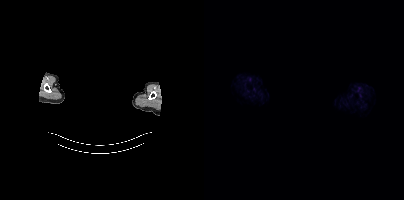
deidentification: privacy mask over head | modality: PSMA PET/CT | tracer: [18F]PSMA-1007 | view: axial
No tumor lesions annotated on this slice.